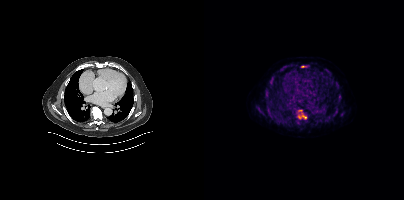
Coordinates are pixels of the whole 404×200 image, on the PET (right) panel. (showing 15 of 16 foci) PSMA-avid tumor lesion bounding boxes (x1, y1, x2, y2): x1=298 y1=110 x2=304 y2=116 / x1=269 y1=113 x2=273 y2=118 / x1=266 y1=103 x2=269 y2=108 / x1=332 y1=113 x2=336 y2=117 / x1=338 y1=99 x2=340 y2=103 / x1=341 y1=112 x2=344 y2=116. Small PSMA-avid foci (2 to 4 PET voxels across) near (center x, center y): (266, 98) / (273, 75) / (336, 82) / (267, 89) / (303, 66) / (324, 68) / (305, 118) / (330, 75) / (337, 87).